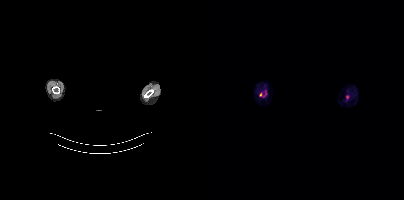
Negative for PSMA-avid disease on this slice.
A rectangle over the head was blacked out to remove identifiable facial features.